Paired axial CT (left) and PSMA PET (right), 18F-PSMA tracer. Acquired on GE Discovery 690. Slice position z = -455 mm. PET matrix 256×256, 2.7 mm in-plane voxel size.
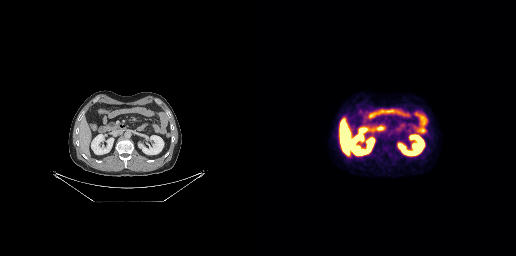
Negative for PSMA-avid disease on this slice.